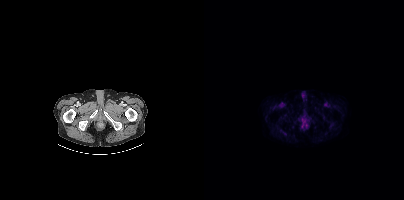
{"modality":"PSMA PET/CT","view":"axial","tracer":"[18F]PSMA-1007","image_size":[404,200],"boxes_on":"pet_panel","coord_format":"x0,y0,x1,y1","psma_avid_lesions":false}